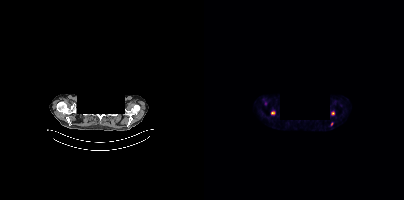
Technique: Two-panel axial: CT | PSMA PET, [18F]PSMA-1007 tracer. PET matrix 200×200, 4.1 mm in-plane voxel size.
Note: Head region blanked for anonymization (face removed).
Findings: Coordinates are pixels of the whole 404×200 image, on the PET (right) panel. PSMA-avid tumor lesion bounding boxes (x1, y1, x2, y2): x1=271 y1=111 x2=275 y2=114 | x1=331 y1=111 x2=334 y2=115. Small PSMA-avid focus (2 to 4 PET voxels across) near (center x, center y): (331, 123).